Technique: Paired axial CT (left) and PSMA PET (right), [18F]PSMA-1007 tracer.
Note: Privacy masking over the head, with the pixels inside a rectangle set to black.
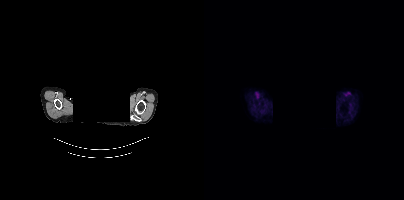
Findings: Negative for PSMA-avid disease on this slice.